modality: PSMA PET/CT | tracer: 68Ga | view: axial | PET matrix: 168×168
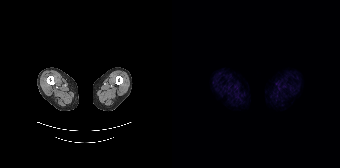
No tumor lesions annotated on this slice.